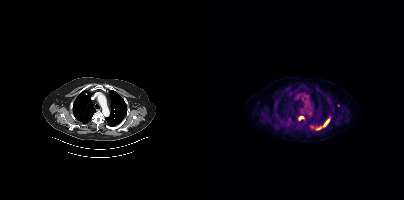
Coordinates are pixels of the whole 404×200 image, on the PET (right) panel. PSMA-avid tumor lesion bounding boxes (x1, y1, x2, y2): x1=310 y1=119 x2=329 y2=130 | x1=299 y1=117 x2=303 y2=119. Small PSMA-avid focus (2 to 4 PET voxels across) near (center x, center y): (338, 105). Left: CT. Right: PSMA PET, same axial level, 18F-PSMA tracer. Acquired on Siemens Biograph mCT Flow 20. PET matrix 200×200, 4.1 mm in-plane voxel size.